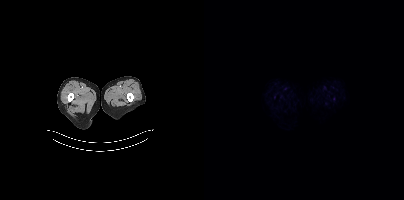
Negative for PSMA-avid disease on this slice.
modality: PSMA PET/CT | tracer: [18F]PSMA-1007 | view: axial